Left: CT. Right: PSMA PET, same axial level, [18F]PSMA-1007 tracer. Acquired on Siemens Biograph mCT Flow 20. Slice 29 of 401. PET matrix 200×200, 4.1 mm in-plane voxel size.
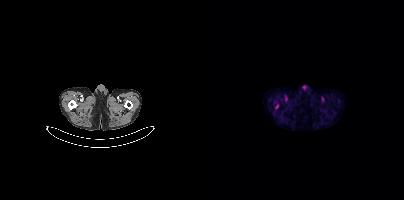
Coordinates are pixels of the whole 404×200 image, on the PET (right) panel. Small PSMA-avid focus (2 to 4 PET voxels across) near (center x, center y): (277, 106).